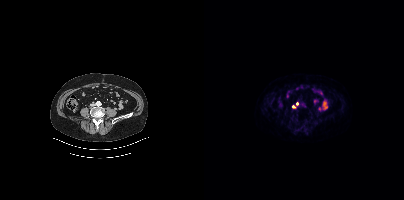
Two-panel axial: CT | PSMA PET, [18F]PSMA-1007 tracer. PET matrix 200×200, 4.1 mm in-plane voxel size. Coordinates are pixels of the whole 404×200 image, on the PET (right) panel. (showing 1 of 2 foci) Small PSMA-avid focus (2 to 4 PET voxels across) near (center x, center y): (293, 106).